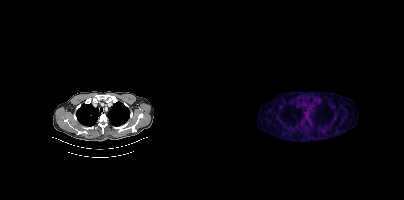
{"modality":"PSMA PET/CT","view":"axial","tracer":"18F","image_size":[404,200],"boxes_on":"pet_panel","coord_format":"x0,y0,x1,y1","psma_avid_lesions":false}